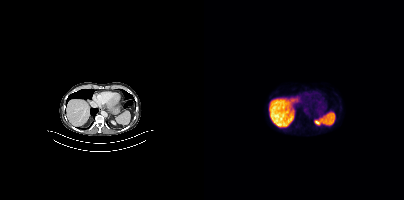
modality: PSMA PET/CT | tracer: [18F]PSMA-1007 | view: axial
No PSMA-avid tumor lesions on this slice.